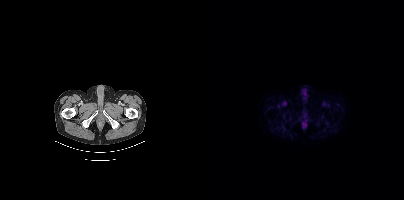
Findings: No PSMA-avid tumor lesions on this slice.
- Left: CT. Right: PSMA PET, same axial level, 18F tracer
- PET matrix 200×200, 4.1 mm in-plane voxel size